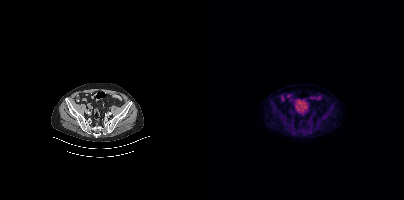
{"modality":"PSMA PET/CT","view":"axial","tracer":"18F-PSMA","image_size":[404,200],"boxes_on":"pet_panel","coord_format":"x0,y0,x1,y1","psma_avid_lesions":false}